modality: PSMA PET/CT | tracer: 18F | view: axial
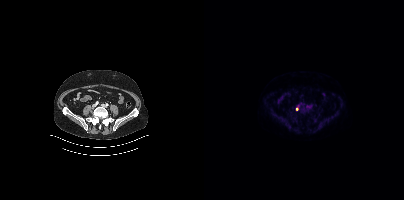
Coordinates are pixels of the whole 404×200 image, on the PET (right) panel. Small PSMA-avid focus (2 to 4 PET voxels across) near (center x, center y): (297, 109).